A rectangular block over the head has been blanked out for de-identification.
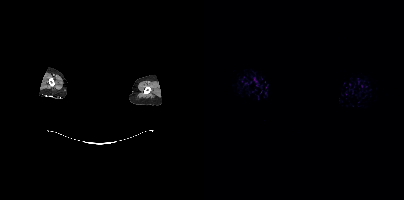
No tumor lesions annotated on this slice.